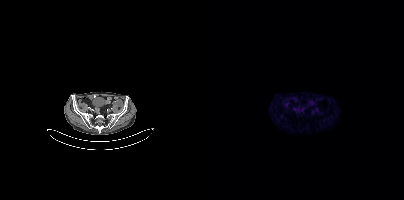
Two-panel axial: CT | PSMA PET, 18F tracer. Acquired on Siemens Biograph mCT Flow 20. Slice 96 of 385. This slice has no annotated PSMA-avid lesion.